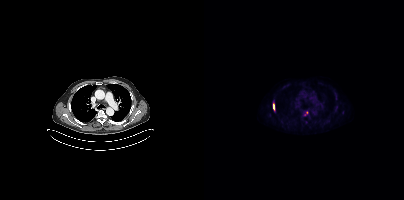
Coordinates are pixels of the whole 404×200 image, on the PET (right) panel. PSMA-avid tumor lesion bounding box (x1, y1, x2, y2): x1=273 y1=103 x2=274 y2=109. Small PSMA-avid focus (2 to 4 PET voxels across) near (center x, center y): (306, 112).